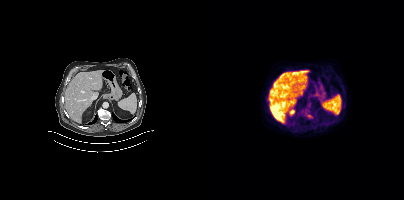
Coordinates are pixels of the whole 404×200 image, on the PET (right) panel. Small PSMA-avid focus (2 to 4 PET voxels across) near (center x, center y): (309, 115). Paired axial CT (left) and PSMA PET (right), 18F tracer. PET matrix 200×200, 4.1 mm in-plane voxel size.